Left: CT. Right: PSMA PET, same axial level, 18F-PSMA tracer. PET matrix 200×200, 4.1 mm in-plane voxel size.
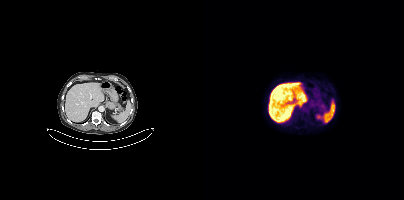
This slice has no annotated PSMA-avid lesion.